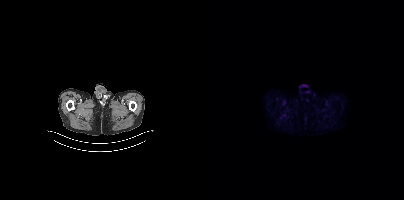
{"modality":"PSMA PET/CT","view":"axial","tracer":"[18F]PSMA-1007","image_size":[404,200],"boxes_on":"pet_panel","coord_format":"x0,y0,x1,y1","psma_avid_lesions":false}